Left: CT. Right: PSMA PET, same axial level, 18F-PSMA tracer. PET matrix 200×200, 4.1 mm in-plane voxel size.
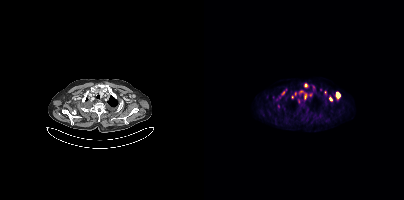
Coordinates are pixels of the whole 404×200 image, on the PET (right) panel. (showing 13 of 14 foci) PSMA-avid tumor lesion bounding boxes (x1, y1, x2, y2): x1=336 y1=92 x2=340 y2=99 / x1=299 y1=90 x2=303 y2=93 / x1=304 y1=94 x2=306 y2=99 / x1=298 y1=99 x2=300 y2=103 / x1=278 y1=104 x2=279 y2=108. Small PSMA-avid foci (2 to 4 PET voxels across) near (center x, center y): (305, 85) / (330, 98) / (283, 92) / (310, 95) / (292, 97) / (325, 92) / (313, 86) / (295, 93).